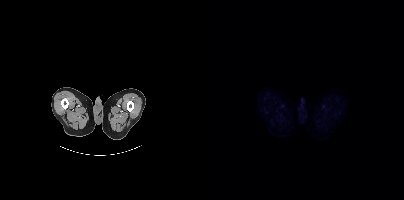
Paired axial CT (left) and PSMA PET (right), 18F tracer. Acquired on Siemens Biograph mCT Flow 20. Slice 24 of 435. PET matrix 200×200, 4.1 mm in-plane voxel size. No tumor lesions annotated on this slice.